modality: PSMA PET/CT | tracer: 18F-PSMA | view: axial | PET matrix: 200×200
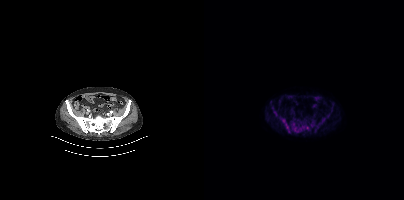
Coordinates are pixels of the whole 404×200 image, on the PET (right) panel. (showing 7 of 8 foci) PSMA-avid tumor lesion bounding boxes (x0,y0,x1,y1): [292,122,309,132] [280,117,290,132] [319,118,325,124] [311,120,314,126] [274,111,277,116] [316,126,318,130]. Small PSMA-avid focus (2 to 4 PET voxels across) near (center x, center y): (328, 115).